Technique: Left: CT. Right: PSMA PET, same axial level, 18F tracer. acquired on Siemens Biograph mCT Flow 20. PET matrix 200×200, 4.1 mm in-plane voxel size.
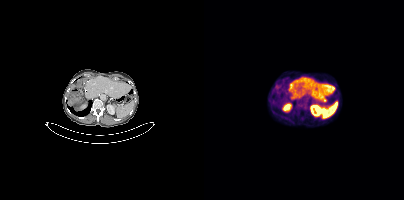
Findings: Negative for PSMA-avid disease on this slice.